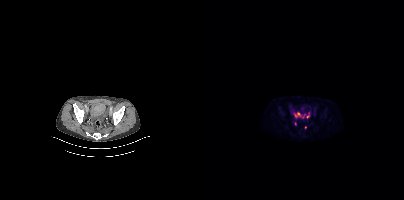
Paired axial CT (left) and PSMA PET (right), 18F tracer. Acquired on Siemens Biograph mCT Flow 20. Slice position z = -1514 mm.
Coordinates are pixels of the whole 404×200 image, on the PET (right) panel. PSMA-avid tumor lesion bounding boxes (partial; 1 more focus not listed):
| # | x0 | y0 | x1 | y1 |
|---|---|---|---|---|
| 1 | 294 | 112 | 300 | 117 |
Small PSMA-avid foci (2 to 4 PET voxels across) near (center x, center y): (308, 116); (305, 127); (295, 123).